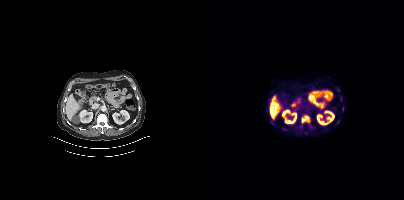
Coordinates are pixels of the whole 404×200 image, on the PET (right) panel. (showing 3 of 5 foci) PSMA-avid tumor lesion bounding boxes (x1, y1, x2, y2): x1=301 y1=115 x2=310 y2=123 | x1=342 y1=107 x2=344 y2=111. Small PSMA-avid focus (2 to 4 PET voxels across) near (center x, center y): (338, 121).